modality: PSMA PET/CT | tracer: 18F | view: axial | PET matrix: 200×200
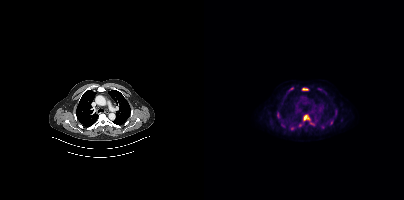
Coordinates are pixels of the whole 404×200 image, on the PET (right) panel. PSMA-avid tumor lesion bounding boxes (x0, y0)-(x1, y1): (303, 115)-(309, 122) / (302, 88)-(308, 90) / (289, 127)-(294, 130) / (335, 109)-(337, 115) / (277, 112)-(279, 117) / (289, 87)-(293, 91) / (311, 121)-(314, 125) / (306, 124)-(309, 128). Small PSMA-avid foci (2 to 4 PET voxels across) near (center x, center y): (322, 126) / (331, 122) / (284, 125) / (300, 125) / (341, 120).